- a rectangular block over the head has been blanked out for de-identification
- Left: CT. Right: PSMA PET, same axial level, [18F]PSMA-1007 tracer
- acquired on Siemens Biograph mCT Flow 20
- PET matrix 200×200, 4.1 mm in-plane voxel size
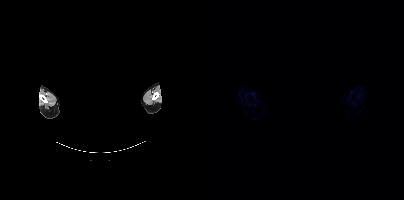
Findings: This slice has no annotated PSMA-avid lesion.